- Left: CT. Right: PSMA PET, same axial level, [18F]PSMA-1007 tracer
- slice 336 of 429
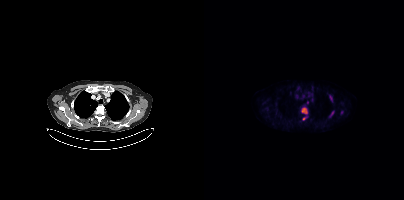
Findings: Coordinates are pixels of the whole 404×200 image, on the PET (right) panel. (showing 5 of 6 foci) PSMA-avid tumor lesion bounding boxes (x1, y1, x2, y2): x1=301 y1=108 x2=307 y2=113 | x1=329 y1=95 x2=332 y2=100 | x1=331 y1=111 x2=333 y2=115. Small PSMA-avid foci (2 to 4 PET voxels across) near (center x, center y): (304, 118) | (307, 102).